Left: CT. Right: PSMA PET, same axial level, [68Ga]Ga-PSMA-11 tracer. Acquired on Siemens Biograph mCT Flow 20. Slice 143 of 433. PET matrix 200×200, 4.1 mm in-plane voxel size.
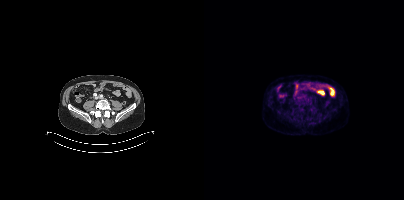
No tumor lesions annotated on this slice.